Paired axial CT (left) and PSMA PET (right), [18F]PSMA-1007 tracer. Acquired on Siemens Biograph mCT Flow 20. Slice 237 of 423.
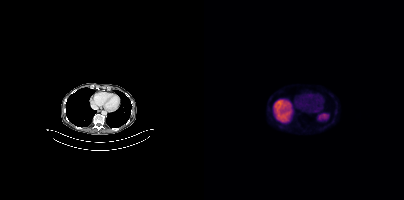
No tumor lesions annotated on this slice.